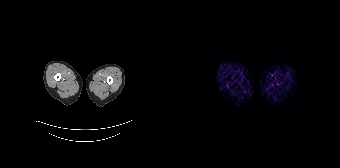
{"modality":"PSMA PET/CT","view":"axial","tracer":"68Ga","image_size":[340,168],"boxes_on":"pet_panel","coord_format":"x0,y0,x1,y1","psma_avid_lesions":false}